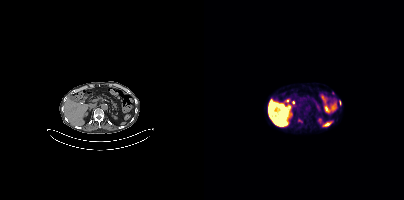
- Two-panel axial: CT | PSMA PET, 18F-PSMA tracer
- PET matrix 200×200, 4.1 mm in-plane voxel size
Findings: Coordinates are pixels of the whole 404×200 image, on the PET (right) panel. PSMA-avid tumor lesion bounding box (x0,y0,x1,y1): [298,119,302,122]. Small PSMA-avid focus (2 to 4 PET voxels across) near (center x, center y): (340, 102).